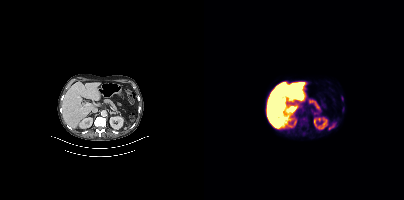
Coordinates are pixels of the whole 404×200 image, on the PET (right) panel. PSMA-avid tumor lesion bounding box (x0,y0,x1,y1): [341,96,343,101]. Small PSMA-avid foci (2 to 4 PET voxels across) near (center x, center y): (343, 107); (303, 118).